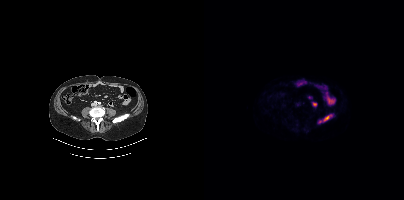
Coordinates are pixels of the whole 404×200 image, on the PET (right) panel. PSMA-avid tumor lesion bounding box (x1, y1, x2, y2): x1=324 y1=114 x2=332 y2=120. Small PSMA-avid focus (2 to 4 PET voxels across) near (center x, center y): (320, 121).